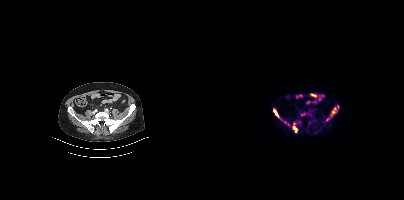
Coordinates are pixels of the whole 404×200 image, on the PET (right) panel. (showing 3 of 8 foci) PSMA-avid tumor lesion bounding boxes (x0, y0)-(x1, y1): (273, 109)-(279, 117); (332, 107)-(336, 115); (293, 126)-(297, 132). Paired axial CT (left) and PSMA PET (right), 18F tracer.